Left: CT. Right: PSMA PET, same axial level, 18F tracer. Acquired on GE Discovery 690.
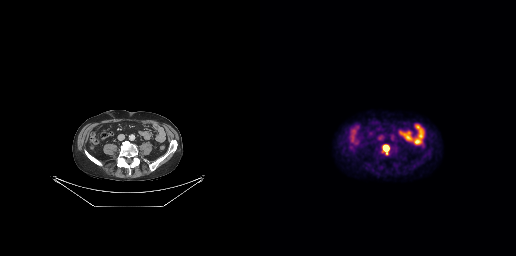
Coordinates are pixels of the whole 516×256 image, on the PET (right) panel. PSMA-avid tumor lesion bounding boxes (partial; 1 more focus not listed):
| # | x0 | y0 | x1 | y1 |
|---|---|---|---|---|
| 1 | 383 | 145 | 389 | 151 |